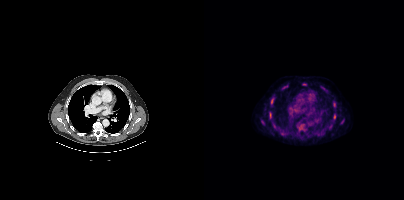
- Two-panel axial: CT | PSMA PET, 18F tracer
Findings: Coordinates are pixels of the whole 404×200 image, on the PET (right) panel. (showing 5 of 6 foci) Small PSMA-avid foci (2 to 4 PET voxels across) near (center x, center y): (272, 100) | (304, 84) | (334, 104) | (334, 117) | (270, 113).